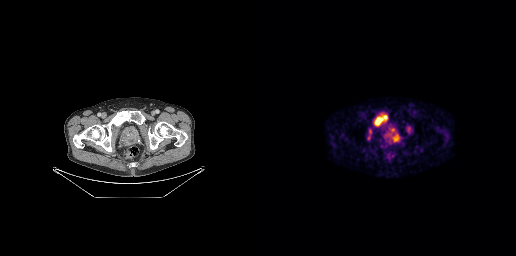
Left: CT. Right: PSMA PET, same axial level, 68Ga tracer. Acquired on GE Discovery 690. Slice position z = -840 mm. PET matrix 256×256, 2.7 mm in-plane voxel size. Coordinates are pixels of the whole 516×256 image, on the PET (right) panel. (showing 3 of 4 foci) PSMA-avid tumor lesion bounding boxes (x1, y1, x2, y2): x1=386 y1=128 x2=399 y2=141 / x1=374 y1=114 x2=387 y2=125 / x1=367 y1=134 x2=370 y2=140.